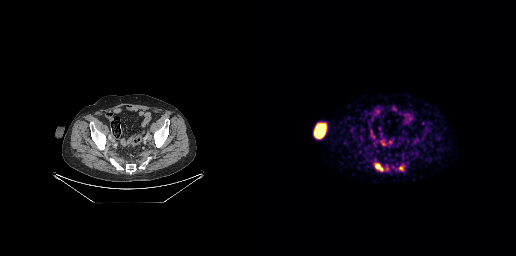
Technique: Paired axial CT (left) and PSMA PET (right), 18F tracer. acquired on GE Discovery 690.
Findings: Coordinates are pixels of the whole 516×256 image, on the PET (right) panel. (showing 2 of 3 foci) PSMA-avid tumor lesion bounding boxes (x0, y0)-(x1, y1): (374, 163)-(383, 171) / (399, 166)-(403, 170).